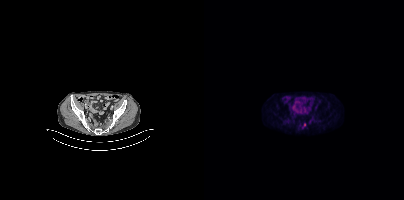
{"modality":"PSMA PET/CT","view":"axial","tracer":"18F-PSMA","image_size":[404,200],"boxes_on":"pet_panel","coord_format":"x0,y0,x1,y1","lesion_bboxes":[[302,123,305,128]],"small_foci_centers":[[310,121]]}